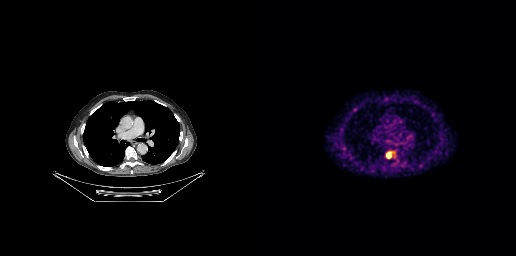
{"modality":"PSMA PET/CT","view":"axial","tracer":"68Ga-PSMA","image_size":[516,256],"boxes_on":"pet_panel","coord_format":"x0,y0,x1,y1","lesion_bboxes":[[386,152,390,158]]}